modality: PSMA PET/CT | tracer: 18F | view: axial
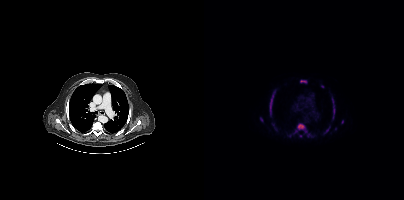
Coordinates are pixels of the whole 404×200 image, on the PET (right) panel. (showing 10 of 12 foci) PSMA-avid tumor lesion bounding boxes (x0,y0,x1,y1): [293,123,306,133], [269,90,275,115], [332,97,335,118], [300,80,306,83], [260,117,262,121]. Small PSMA-avid foci (2 to 4 PET voxels across) near (center x, center y): (300, 136), (327, 130), (322, 86), (342, 121), (289, 135).